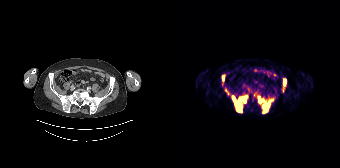
{"modality":"PSMA PET/CT","view":"axial","tracer":"[68Ga]Ga-PSMA-11","image_size":[340,168],"boxes_on":"pet_panel","coord_format":"x0,y0,x1,y1","partial":true,"lesion_bboxes":[[232,95,247,112],[263,100,272,113],[258,97,263,102],[283,79,286,86],[222,75,224,80]],"small_foci_centers":[[226,91]]}